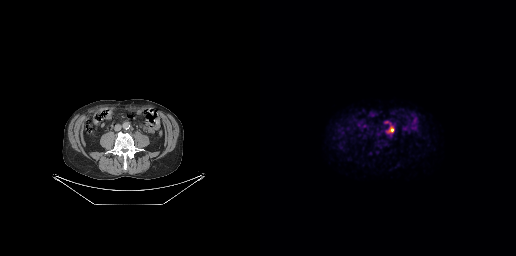
Coordinates are pixels of the whole 516×256 image, on the PET (right) panel. PSMA-avid tumor lesion bounding box (x0,y0,x1,y1): [386,125,394,134]. Small PSMA-avid focus (2 to 4 PET voxels across) near (center x, center y): (386, 121). Left: CT. Right: PSMA PET, same axial level, 18F-PSMA tracer. Slice position z = -496 mm. PET matrix 256×256, 2.7 mm in-plane voxel size.